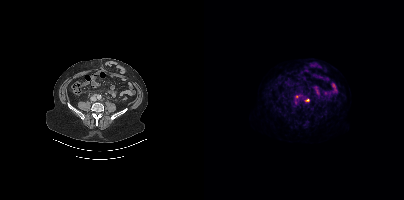
Left: CT. Right: PSMA PET, same axial level, 18F tracer. Coordinates are pixels of the whole 404×200 image, on the PET (right) panel. Small PSMA-avid focus (2 to 4 PET voxels across) near (center x, center y): (296, 102).